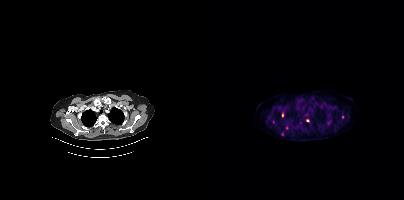
Coordinates are pixels of the whole 404×200 image, on the PET (right) panel. Small PSMA-avid foci (2 to 4 PET voxels across) near (center x, center y): (282, 114) (282, 133) (287, 128) (342, 117) (307, 120) (273, 121) (300, 122).